- Left: CT. Right: PSMA PET, same axial level, 18F tracer
- slice position z = -874 mm
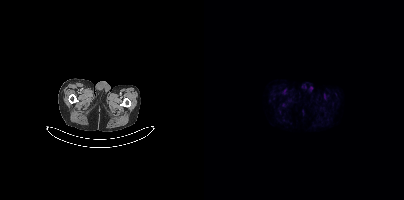
Findings: Negative for PSMA-avid disease on this slice.